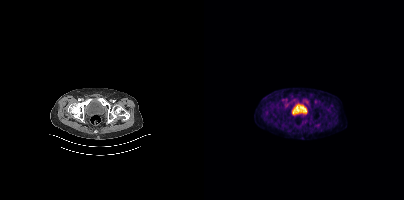
Left: CT. Right: PSMA PET, same axial level, 18F tracer. Slice 69 of 377. No tumor lesions annotated on this slice.